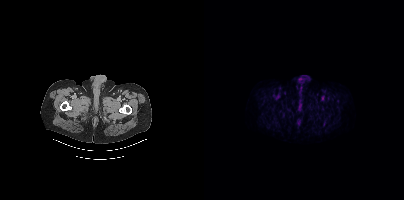
{"image_size":[404,200],"boxes_on":"pet_panel","coord_format":"x0,y0,x1,y1","lesion_bboxes":[],"small_foci_centers":[[327,99]],"modality":"PSMA PET/CT","view":"axial","tracer":"[18F]PSMA-1007"}